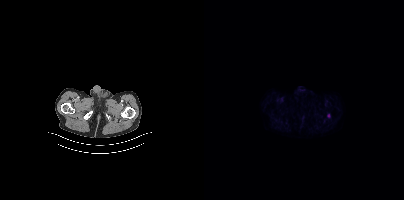
Two-panel axial: CT | PSMA PET, [18F]PSMA-1007 tracer. Slice position z = -1008 mm. Coordinates are pixels of the whole 404×200 image, on the PET (right) panel. Small PSMA-avid focus (2 to 4 PET voxels across) near (center x, center y): (328, 115).